Two-panel axial: CT | PSMA PET, 18F-PSMA tracer. Acquired on Siemens Biograph mCT Flow 20.
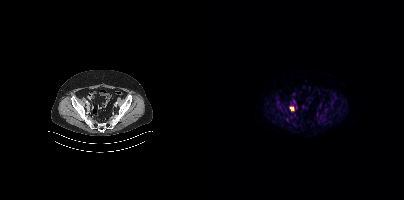
Coordinates are pixels of the whole 404×200 image, on the PET (right) panel. PSMA-avid tumor lesion bounding box (x0,y0,x1,y1): [290,106,294,110].